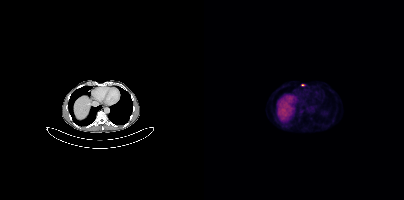
Coordinates are pixels of the whole 404×200 image, on the PET (right) panel. Small PSMA-avid focus (2 to 4 PET voxels across) near (center x, center y): (302, 84).